modality: PSMA PET/CT | tracer: 68Ga-PSMA | view: axial | PET matrix: 168×168
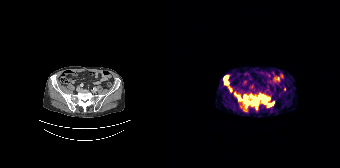
Coordinates are pixels of the whole 340×168 image, on the PET (right) panel. (showing 9 of 12 foci) PSMA-avid tumor lesion bounding boxes (x1, y1, x2, y2): x1=254 y1=95 x2=266 y2=103 | x1=244 y1=95 x2=248 y2=109 | x1=224 y1=76 x2=228 y2=84 | x1=251 y1=102 x2=258 y2=108 | x1=268 y1=102 x2=274 y2=106. Small PSMA-avid foci (2 to 4 PET voxels across) near (center x, center y): (284, 89) | (239, 98) | (230, 90) | (268, 98).